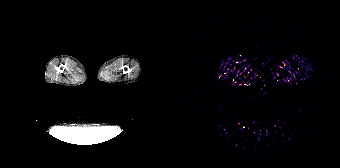
Findings: No tumor lesions annotated on this slice.
- Left: CT. Right: PSMA PET, same axial level, 68Ga-PSMA tracer
- acquired on Siemens Biograph 64-4R TruePoint
- PET matrix 168×168, 4.1 mm in-plane voxel size